Technique: Left: CT. Right: PSMA PET, same axial level, 18F tracer. acquired on Siemens Biograph mCT Flow 20. slice position z = -995 mm. PET matrix 200×200, 4.1 mm in-plane voxel size.
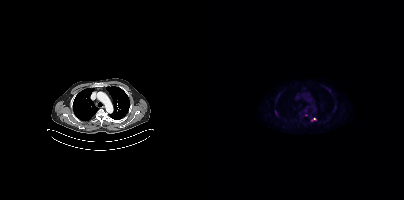
Findings: Coordinates are pixels of the whole 404×200 image, on the PET (right) panel. PSMA-avid tumor lesion bounding box (x1, y1, x2, y2): x1=311 y1=118 x2=315 y2=121.